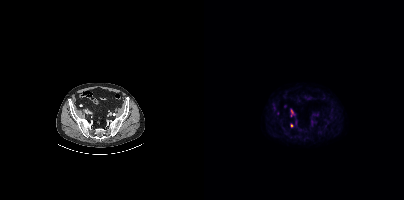
Coordinates are pixels of the whole 404×200 image, on the PET (right) panel. (showing 2 of 3 foci) Small PSMA-avid foci (2 to 4 PET voxels across) near (center x, center y): (291, 125) / (291, 111). Two-panel axial: CT | PSMA PET, 18F tracer. Acquired on Siemens Biograph mCT Flow 20.